Technique: Paired axial CT (left) and PSMA PET (right), 18F tracer.
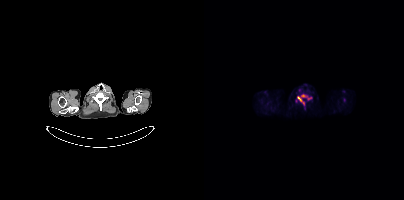
Findings: Coordinates are pixels of the whole 404×200 image, on the PET (right) panel. (showing 1 of 2 foci) PSMA-avid tumor lesion bounding box (x0, y0)-(x1, y1): (297, 94)-(311, 105).